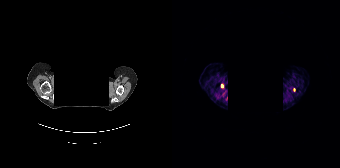
{"modality":"PSMA PET/CT","view":"axial","tracer":"68Ga-PSMA","image_size":[340,168],"boxes_on":"pet_panel","coord_format":"x0,y0,x1,y1","deidentification":"facial region redacted","partial":true,"lesion_bboxes":[[221,84,223,88]]}